Technique: Two-panel axial: CT | PSMA PET, [18F]PSMA-1007 tracer. slice 102 of 429.
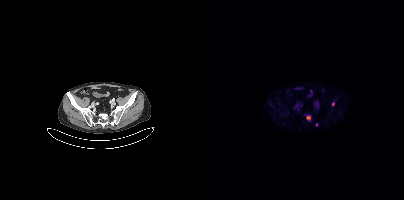
Findings: Coordinates are pixels of the whole 404×200 image, on the PET (right) panel. PSMA-avid tumor lesion bounding box (x0, y0)-(x1, y1): (306, 116)-(310, 119). Small PSMA-avid foci (2 to 4 PET voxels across) near (center x, center y): (333, 103) / (316, 125).